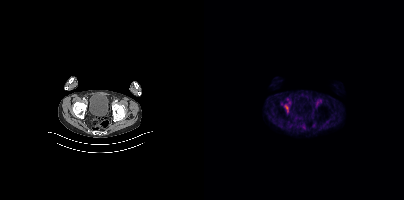
modality: PSMA PET/CT | tracer: 18F-PSMA | view: axial | PET matrix: 200×200
Coordinates are pixels of the whole 404×200 image, on the PET (right) panel. Small PSMA-avid focus (2 to 4 PET voxels across) near (center x, center y): (286, 107).